Paired axial CT (left) and PSMA PET (right), 68Ga tracer. Acquired on GE Discovery 690. Slice 127 of 263.
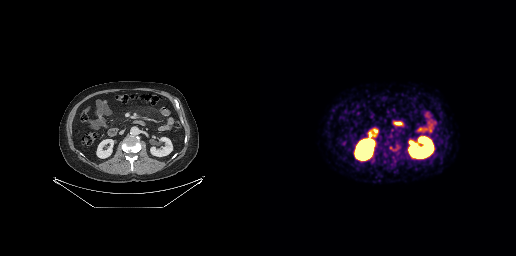
Coordinates are pixels of the whole 516×256 image, on the PET (right) panel. Small PSMA-avid focus (2 to 4 PET voxels across) near (center x, center y): (391, 148).